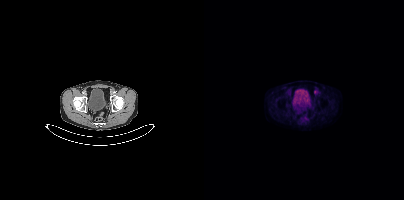
Negative for PSMA-avid disease on this slice.